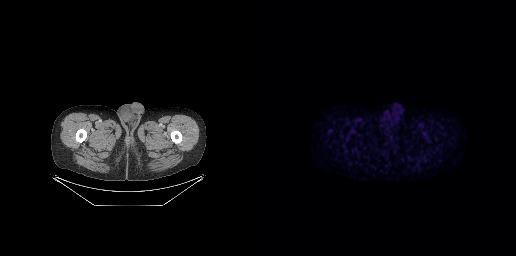
{"modality":"PSMA PET/CT","view":"axial","tracer":"18F-PSMA","image_size":[516,256],"boxes_on":"pet_panel","coord_format":"x0,y0,x1,y1","psma_avid_lesions":false}